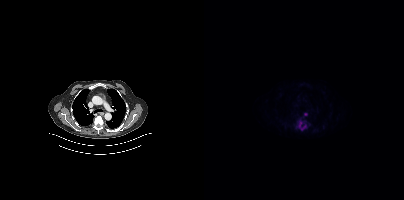
Findings: Coordinates are pixels of the whole 404×200 image, on the PET (right) panel. (showing 1 of 2 foci) PSMA-avid tumor lesion bounding box (x1, y1, x2, y2): x1=295 y1=119 x2=306 y2=130.
Technique: Paired axial CT (left) and PSMA PET (right), 18F tracer. acquired on Siemens Biograph mCT Flow 20. slice 301 of 395. PET matrix 200×200, 4.1 mm in-plane voxel size.